Two-panel axial: CT | PSMA PET, 18F tracer. Acquired on Siemens Biograph mCT Flow 20. PET matrix 200×200, 4.1 mm in-plane voxel size.
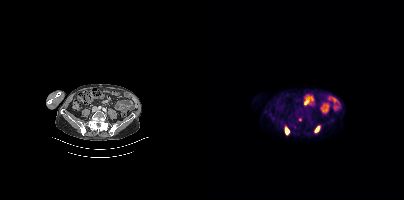
Coordinates are pixels of the whole 404×200 image, on the PET (right) panel. PSMA-avid tumor lesion bounding boxes:
| # | x0 | y0 | x1 | y1 |
|---|---|---|---|---|
| 1 | 314 | 125 | 320 | 132 |
| 2 | 285 | 126 | 289 | 135 |
Small PSMA-avid focus (2 to 4 PET voxels across) near (center x, center y): (300, 119).